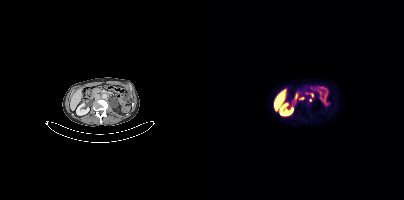
Coordinates are pixels of the whole 404×200 image, on the PET (right) panel. Small PSMA-avid foci (2 to 4 PET voxels across) near (center x, center y): (310, 100); (302, 98).